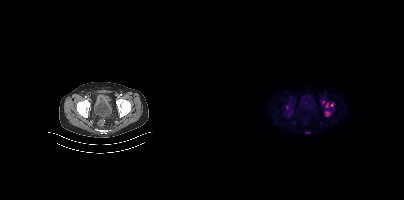
Coordinates are pixels of the whole 404×200 image, on the PET (right) panel. (showing 5 of 6 foci) Small PSMA-avid foci (2 to 4 PET voxels across) near (center x, center y): (327, 113); (327, 104); (331, 105); (308, 132); (323, 101).
modality: PSMA PET/CT | tracer: 18F | view: axial | PET matrix: 200×200